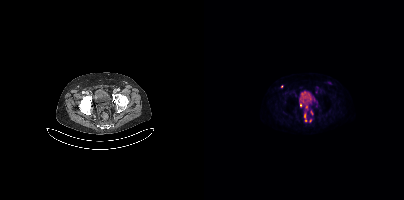
Coordinates are pixels of the whole 404×200 image, on the PET (right) panel. Small PSMA-avid foci (2 to 4 PET voxels across) near (center x, center y): (304, 115); (300, 105); (281, 86); (305, 120); (311, 112); (310, 120). Paired axial CT (left) and PSMA PET (right), 18F-PSMA tracer. Slice 77 of 395.